Technique: Paired axial CT (left) and PSMA PET (right), 18F-PSMA tracer. slice 434 of 454. PET matrix 200×200, 4.1 mm in-plane voxel size.
Note: An anonymization step blacked out a rectangle over the head in this scan.
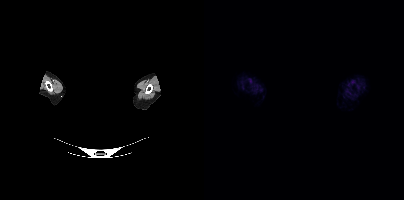
Findings: Negative for PSMA-avid disease on this slice.